Technique: Paired axial CT (left) and PSMA PET (right), 18F-PSMA tracer. acquired on Siemens Biograph mCT Flow 20. PET matrix 200×200, 4.1 mm in-plane voxel size.
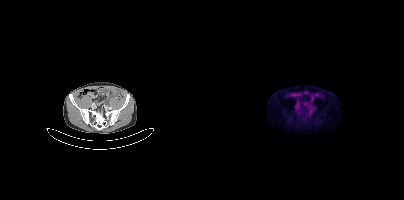
Findings: Coordinates are pixels of the whole 404×200 image, on the PET (right) panel. PSMA-avid tumor lesion bounding box (x0,y0,x1,y1): [309,106,313,110]. Small PSMA-avid focus (2 to 4 PET voxels across) near (center x, center y): (296, 107).